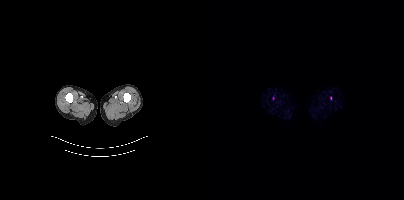
Coordinates are pixels of the whole 404×200 image, on the PET (right) panel. (showing 1 of 2 foci) Small PSMA-avid focus (2 to 4 PET voxels across) near (center x, center y): (330, 98).